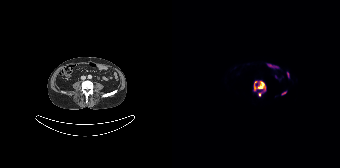
Findings: Coordinates are pixels of the whole 340×168 image, on the PET (right) panel. PSMA-avid tumor lesion bounding box (x0, y0)-(x1, y1): (253, 80)-(266, 96). Small PSMA-avid focus (2 to 4 PET voxels across) near (center x, center y): (282, 93).
- Left: CT. Right: PSMA PET, same axial level, 18F-PSMA tracer
- acquired on Siemens Biograph 64-4R TruePoint
- PET matrix 168×168, 4.1 mm in-plane voxel size